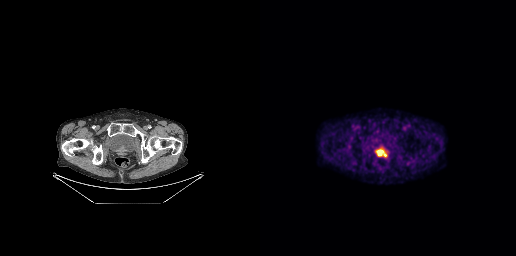
{"image_size":[516,256],"boxes_on":"pet_panel","coord_format":"x0,y0,x1,y1","lesion_bboxes":[[378,150,386,156]],"modality":"PSMA PET/CT","view":"axial","tracer":"18F-PSMA"}